Technique: Paired axial CT (left) and PSMA PET (right), 18F-PSMA tracer.
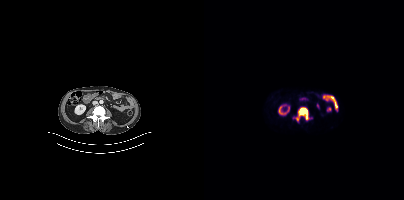
Findings: Coordinates are pixels of the whole 404×200 image, on the PET (right) panel. (showing 1 of 2 foci) PSMA-avid tumor lesion bounding box (x1, y1, x2, y2): x1=295 y1=107 x2=309 y2=121.